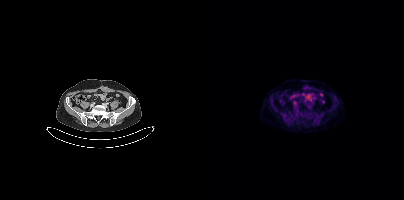
Technique: Two-panel axial: CT | PSMA PET, 18F-PSMA tracer. acquired on Siemens Biograph mCT Flow 20.
Findings: No PSMA-avid tumor lesions on this slice.